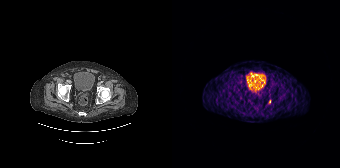
Paired axial CT (left) and PSMA PET (right), [68Ga]Ga-PSMA-11 tracer. Acquired on Siemens Biograph 64-4R TruePoint. Coordinates are pixels of the whole 340×168 image, on the PET (right) panel. Small PSMA-avid focus (2 to 4 PET voxels across) near (center x, center y): (269, 101).